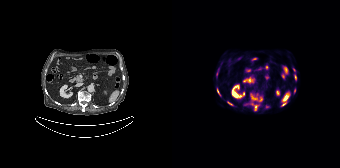
Coordinates are pixels of the whole 340×168 image, on the PET (right) panel. (showing 8 of 10 foci) PSMA-avid tumor lesion bounding boxes (x0, y0)-(x1, y1): (251, 94)-(257, 99); (254, 105)-(258, 110); (227, 101)-(232, 105); (217, 88)-(220, 95); (259, 97)-(262, 101); (282, 102)-(286, 105); (295, 75)-(296, 79). Small PSMA-avid focus (2 to 4 PET voxels across) near (center x, center y): (294, 90).